- Paired axial CT (left) and PSMA PET (right), 18F tracer
- slice 158 of 165
- PET matrix 168×168, 4.1 mm in-plane voxel size
- face de-identified by blanking a block of the head
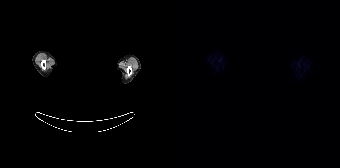
Findings: Negative for PSMA-avid disease on this slice.